Left: CT. Right: PSMA PET, same axial level, [68Ga]Ga-PSMA-11 tracer. Slice 40 of 165. PET matrix 168×168, 4.1 mm in-plane voxel size.
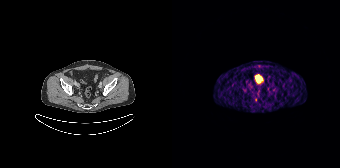
Coordinates are pixels of the whole 340×168 image, on the PET (right) panel. Small PSMA-avid focus (2 to 4 PET voxels across) near (center x, center y): (255, 100).